An anonymization step blacked out a rectangle over the head in this scan.
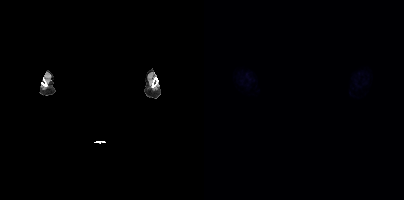
No tumor lesions annotated on this slice.